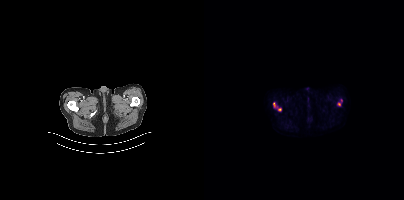
Coordinates are pixels of the whole 404×200 image, on the PET (right) panel. (showing 2 of 3 foci) PSMA-avid tumor lesion bounding box (x1, y1, x2, y2): x1=273 y1=102 x2=281 y2=110. Small PSMA-avid focus (2 to 4 PET voxels across) near (center x, center y): (339, 104).